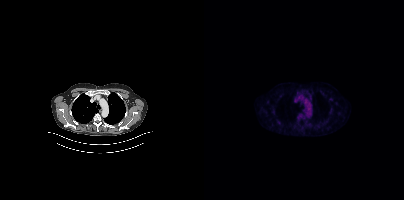
Technique: Paired axial CT (left) and PSMA PET (right), 18F tracer. PET matrix 200×200, 4.1 mm in-plane voxel size.
Findings: No tumor lesions annotated on this slice.